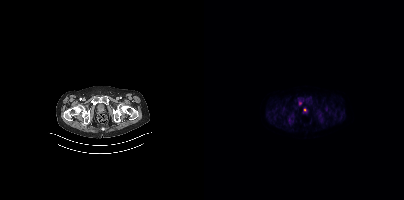
Coordinates are pixels of the whole 404×200 image, on the PET (right) panel. PSMA-avid tumor lesion bounding box (x1, y1, x2, y2): x1=299 y1=101 x2=301 y2=105.